Technique: Paired axial CT (left) and PSMA PET (right), 68Ga tracer. acquired on Siemens Biograph 64-4R TruePoint. slice 47 of 165.
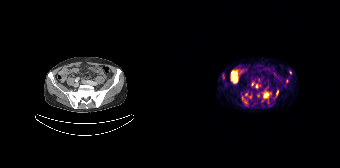
Findings: Coordinates are pixels of the whole 340×168 image, on the PET (right) panel. (showing 7 of 8 foci) PSMA-avid tumor lesion bounding boxes (x0, y0)-(x1, y1): (264, 93)-(268, 97); (242, 96)-(247, 103); (276, 90)-(278, 94). Small PSMA-avid foci (2 to 4 PET voxels across) near (center x, center y): (250, 96); (246, 94); (256, 86); (286, 81).